- Left: CT. Right: PSMA PET, same axial level, [18F]PSMA-1007 tracer
- acquired on GE Discovery 690
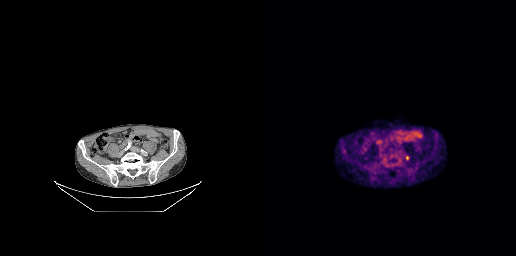
Findings: Coordinates are pixels of the whole 516×256 image, on the PET (right) panel. PSMA-avid tumor lesion bounding box (x1, y1, x2, y2): x1=405 y1=156 x2=409 y2=160.